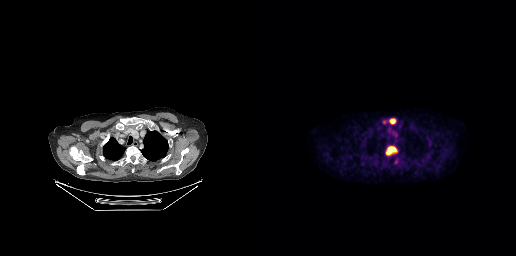
Two-panel axial: CT | PSMA PET, 18F tracer. Coordinates are pixels of the whole 516×256 image, on the PET (right) panel. PSMA-avid tumor lesion bounding box (x0,y0,x1,y1): [386,146,397,155]. Small PSMA-avid foci (2 to 4 PET voxels across) near (center x, center y): (392, 121); (395, 163).